- Left: CT. Right: PSMA PET, same axial level, [18F]PSMA-1007 tracer
- slice position z = -1218 mm
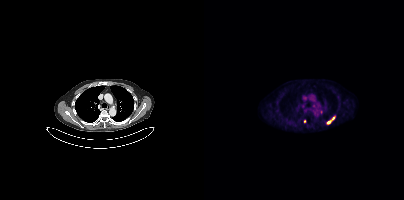
Findings: Coordinates are pixels of the whole 404×200 image, on the PET (right) panel. PSMA-avid tumor lesion bounding box (x0, y0)-(x1, y1): (327, 117)-(334, 123). Small PSMA-avid focus (2 to 4 PET voxels across) near (center x, center y): (304, 121).